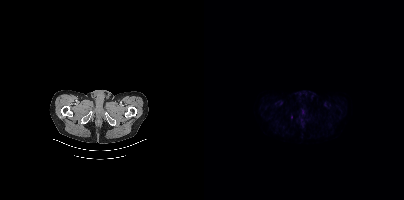
Coordinates are pixels of the whole 404×200 image, on the PET (right) panel. Small PSMA-avid focus (2 to 4 PET voxels across) near (center x, center y): (291, 117).